Technique: Paired axial CT (left) and PSMA PET (right), 18F-PSMA tracer. acquired on Siemens Biograph mCT Flow 20. slice position z = -1516 mm. PET matrix 200×200, 4.1 mm in-plane voxel size.
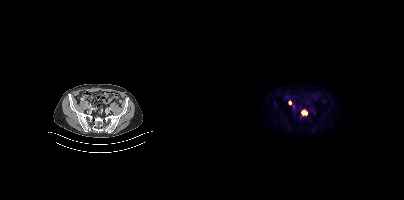
Findings: Coordinates are pixels of the whole 404×200 image, on the PET (right) panel. PSMA-avid tumor lesion bounding boxes (x0,y0,x1,y1): [301,110,307,115], [288,100,291,104]. Small PSMA-avid focus (2 to 4 PET voxels across) near (center x, center y): (293, 106).